- Two-panel axial: CT | PSMA PET, 18F tracer
- PET matrix 200×200, 4.1 mm in-plane voxel size
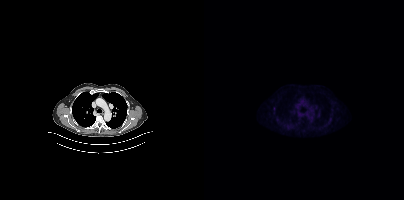
Findings: Coordinates are pixels of the whole 404×200 image, on the PET (right) panel. Small PSMA-avid focus (2 to 4 PET voxels across) near (center x, center y): (274, 107).